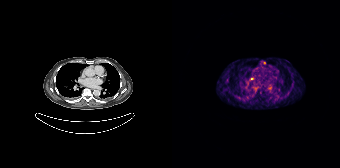
{"modality":"PSMA PET/CT","view":"axial","tracer":"68Ga-PSMA","image_size":[340,168],"boxes_on":"pet_panel","coord_format":"x0,y0,x1,y1","lesion_bboxes":[],"small_foci_centers":[[264,63],[252,78],[270,87]]}